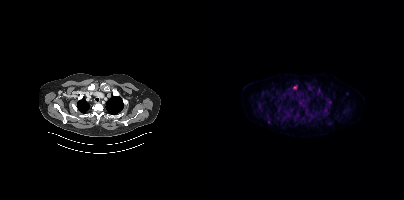
Coordinates are pixels of the whole 404×200 image, on the PET (right) panel. PSMA-avid tumor lesion bounding boxes (x1, y1, x2, y2): x1=326 y1=100 x2=331 y2=107; x1=304 y1=107 x2=309 y2=115; x1=295 y1=112 x2=299 y2=118; x1=317 y1=88 x2=321 y2=94; x1=258 y1=102 x2=261 y2=107; x1=284 y1=91 x2=287 y2=95; x1=325 y1=95 x2=329 y2=98. Small PSMA-avid foci (2 to 4 PET voxels across) near (center x, center y): (295, 87); (269, 121). Two-panel axial: CT | PSMA PET, 18F tracer. PET matrix 200×200, 4.1 mm in-plane voxel size.